modality: PSMA PET/CT | tracer: [68Ga]Ga-PSMA-11 | view: axial | PET matrix: 256×256
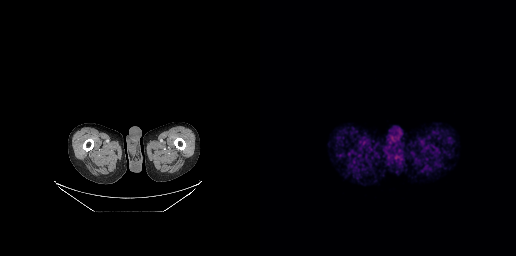
No PSMA-avid tumor lesions on this slice.